Paired axial CT (left) and PSMA PET (right), 18F tracer. Acquired on Siemens Biograph mCT Flow 20. PET matrix 200×200, 4.1 mm in-plane voxel size.
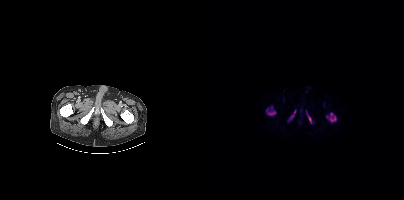
Coordinates are pixels of the whole 404×200 image, on the PET (right) panel. PSMA-avid tumor lesion bounding boxes:
| # | x0 | y0 | x1 | y1 |
|---|---|---|---|---|
| 1 | 326 | 112 | 336 | 122 |
| 2 | 266 | 106 | 276 | 115 |
| 3 | 306 | 111 | 312 | 123 |
| 4 | 289 | 110 | 295 | 120 |